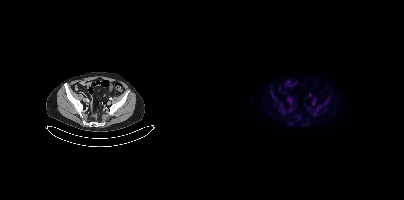
modality: PSMA PET/CT | tracer: 18F-PSMA | view: axial | PET matrix: 200×200
This slice has no annotated PSMA-avid lesion.